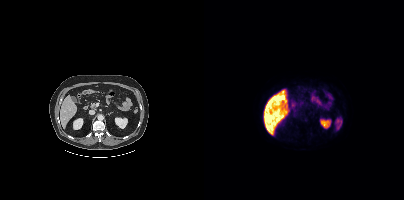
No tumor lesions annotated on this slice. Left: CT. Right: PSMA PET, same axial level, [18F]PSMA-1007 tracer.